Two-panel axial: CT | PSMA PET, 18F-PSMA tracer. Acquired on Siemens Biograph mCT Flow 20. PET matrix 200×200, 4.1 mm in-plane voxel size.
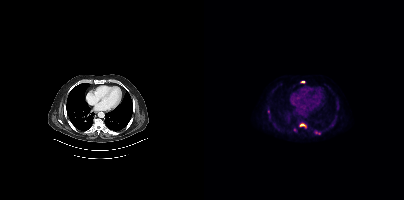
Coordinates are pixels of the whole 404×200 image, on the PET (right) panel. (showing 5 of 6 foci) PSMA-avid tumor lesion bounding boxes (x0,y0,x1,y1): [314,130,320,134]; [300,124,306,127]. Small PSMA-avid foci (2 to 4 PET voxels across) near (center x, center y): (303, 81); (269, 116); (294, 129).